Head region blanked for anonymization (face removed). Left: CT. Right: PSMA PET, same axial level, 18F-PSMA tracer. Acquired on Siemens Biograph mCT Flow 20. PET matrix 200×200, 4.1 mm in-plane voxel size.
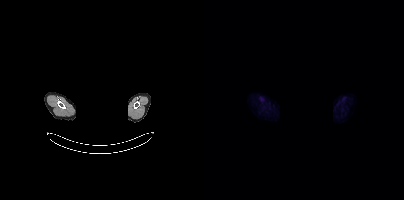
No tumor lesions annotated on this slice.